Paired axial CT (left) and PSMA PET (right), [18F]PSMA-1007 tracer. Slice 309 of 395. PET matrix 200×200, 4.1 mm in-plane voxel size.
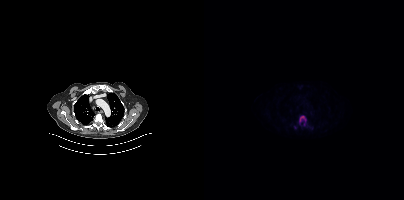
Coordinates are pixels of the whole 404×200 image, on the PET (right) panel. PSMA-avid tumor lesion bounding boxes:
| # | x0 | y0 | x1 | y1 |
|---|---|---|---|---|
| 1 | 297 | 115 | 307 | 127 |
Small PSMA-avid focus (2 to 4 PET voxels across) near (center x, center y): (295, 127).